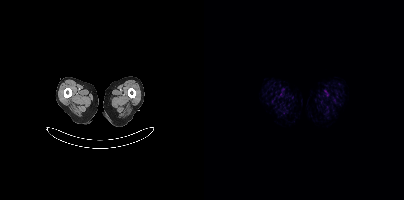
- Two-panel axial: CT | PSMA PET, 18F tracer
- slice 7 of 401
- PET matrix 200×200, 4.1 mm in-plane voxel size
Findings: Negative for PSMA-avid disease on this slice.